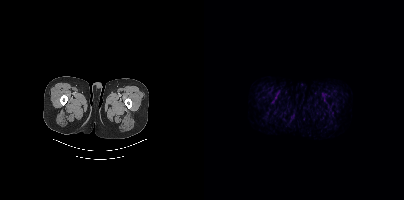
modality: PSMA PET/CT | tracer: 18F | view: axial | PET matrix: 200×200
This slice has no annotated PSMA-avid lesion.